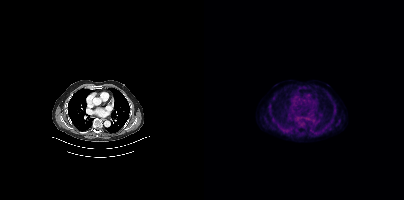
Left: CT. Right: PSMA PET, same axial level, [18F]PSMA-1007 tracer. PET matrix 200×200, 4.1 mm in-plane voxel size. Negative for PSMA-avid disease on this slice.